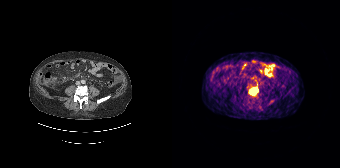
Findings: Coordinates are pixels of the whole 340×168 image, on the PET (right) panel. PSMA-avid tumor lesion bounding box (x0, y0)-(x1, y1): (249, 87)-(258, 94).
- Left: CT. Right: PSMA PET, same axial level, [68Ga]Ga-PSMA-11 tracer